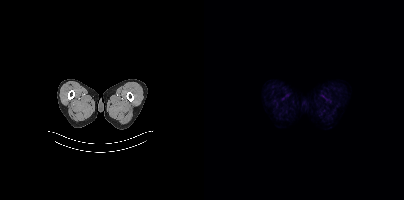
{"modality":"PSMA PET/CT","view":"axial","tracer":"18F","image_size":[404,200],"boxes_on":"pet_panel","coord_format":"x0,y0,x1,y1","psma_avid_lesions":false}